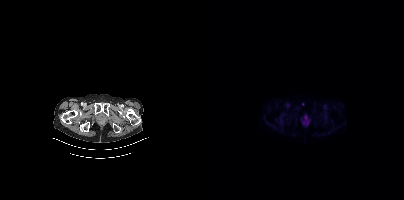
{"modality":"PSMA PET/CT","view":"axial","tracer":"68Ga-PSMA","image_size":[404,200],"boxes_on":"pet_panel","coord_format":"x0,y0,x1,y1","lesion_bboxes":[],"small_foci_centers":[[303,104]]}